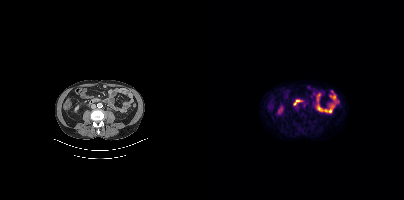
- Two-panel axial: CT | PSMA PET, 18F tracer
- acquired on Siemens Biograph mCT Flow 20
- PET matrix 200×200, 4.1 mm in-plane voxel size
Findings: No tumor lesions annotated on this slice.